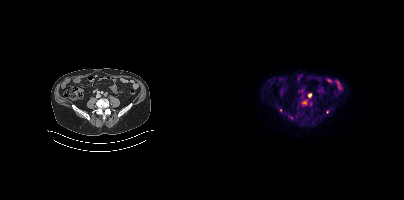
{"image_size":[404,200],"boxes_on":"pet_panel","coord_format":"x0,y0,x1,y1","partial":true,"lesion_bboxes":[[303,100,307,104],[288,115,293,119]],"small_foci_centers":[[309,95],[327,111]],"modality":"PSMA PET/CT","view":"axial","tracer":"18F-PSMA"}